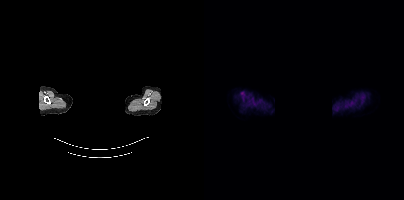
Technique: Left: CT. Right: PSMA PET, same axial level, 18F-PSMA tracer. acquired on Siemens Biograph mCT Flow 20.
Note: An anonymization step blacked out a rectangle over the head in this scan.
Findings: No tumor lesions annotated on this slice.